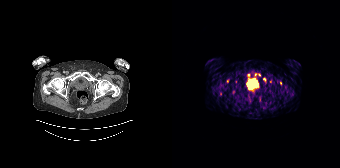
Coordinates are pixels of the whole 340×168 image, on the PET (right) panel. (showing 4 of 7 foci) Small PSMA-avid foci (2 to 4 PET voxels across) near (center x, center y): (264, 79), (280, 83), (248, 74), (255, 74). Paired axial CT (left) and PSMA PET (right), [68Ga]Ga-PSMA-11 tracer. Slice position z = -1265 mm. PET matrix 168×168, 4.1 mm in-plane voxel size.